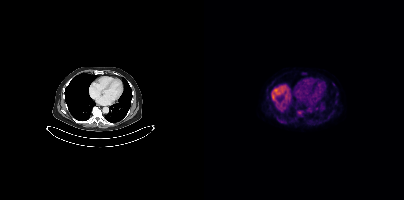
Technique: Paired axial CT (left) and PSMA PET (right), 18F tracer. acquired on Siemens Biograph mCT Flow 20. slice position z = -1137 mm. PET matrix 200×200, 4.1 mm in-plane voxel size.
Findings: Coordinates are pixels of the whole 404×200 image, on the PET (right) panel. PSMA-avid tumor lesion bounding box (x1, y1, x2, y2): x1=297 y1=111 x2=302 y2=115. Small PSMA-avid foci (2 to 4 PET voxels across) near (center x, center y): (275, 92) / (273, 95).